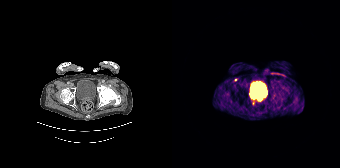
- Paired axial CT (left) and PSMA PET (right), 68Ga tracer
- slice position z = -674 mm
- PET matrix 168×168, 4.1 mm in-plane voxel size
Findings: Coordinates are pixels of the whole 340×168 image, on the PET (right) panel. (showing 2 of 3 foci) PSMA-avid tumor lesion bounding box (x0,y0,x1,y1): [258,97,262,100]. Small PSMA-avid focus (2 to 4 PET voxels across) near (center x, center y): (253, 103).